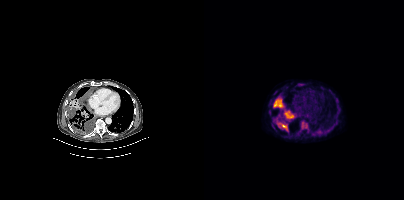
Coordinates are pixels of the whole 404×200 image, on the PET (right) panel. PSMA-avid tumor lesion bounding boxes (x0,y0,x1,y1): [273,97,284,108]; [300,120,308,129]; [284,110,293,117]; [280,124,288,131]; [274,118,279,124]. Small PSMA-avid focus (2 to 4 PET voxels across) near (center x, center y): (319, 132).